Two-panel axial: CT | PSMA PET, [18F]PSMA-1007 tracer. Acquired on Siemens Biograph mCT Flow 20.
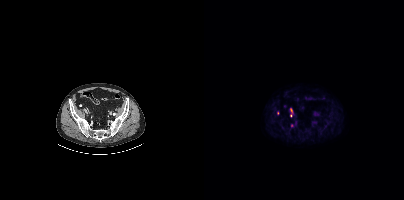
Coordinates are pixels of the whole 404×200 image, on the PET (right) panel. (showing 3 of 4 foci) PSMA-avid tumor lesion bounding box (x0, y0)-(x1, y1): (290, 108)-(292, 112). Small PSMA-avid foci (2 to 4 PET voxels across) near (center x, center y): (290, 115); (291, 125).